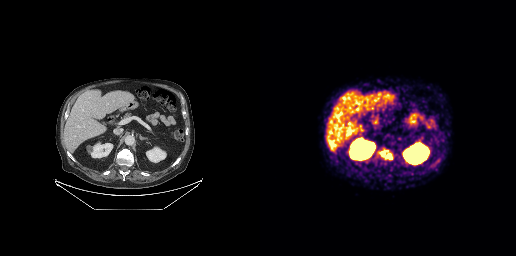
Coordinates are pixels of the whole 516×256 image, on the PET (right) panel. PSMA-avid tumor lesion bounding box (x1, y1, x2, y2): x1=378 y1=148 x2=393 y2=159.